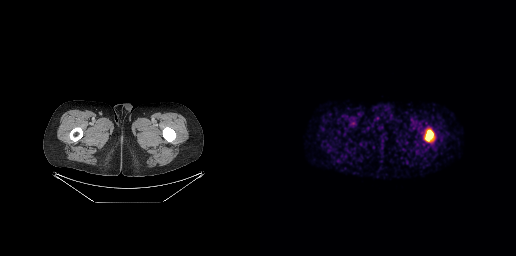
Coordinates are pixels of the whole 516×256 image, on the PET (right) panel. PSMA-avid tumor lesion bounding box (x0, y0)-(x1, y1): (425, 130)-(433, 141).